Left: CT. Right: PSMA PET, same axial level, [18F]PSMA-1007 tracer. Slice position z = -600 mm.
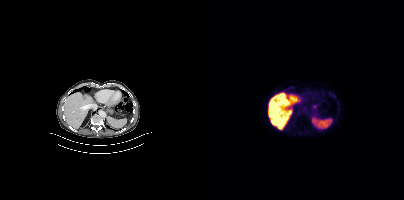
No tumor lesions annotated on this slice.